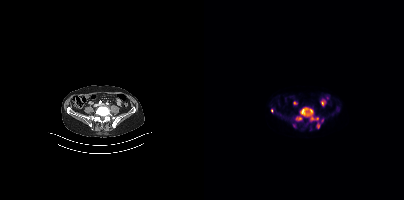
{"modality":"PSMA PET/CT","view":"axial","tracer":"18F-PSMA","image_size":[404,200],"boxes_on":"pet_panel","coord_format":"x0,y0,x1,y1","lesion_bboxes":[[294,108,318,122],[292,123,296,127],[316,123,319,128]],"small_foci_centers":[[271,110],[322,120]]}